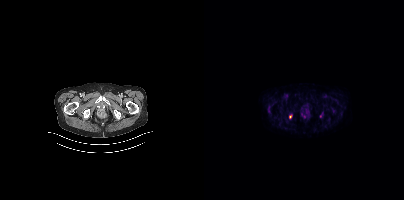
Only PSMA-avid lesion pieces thinner than 2 PET voxels on this slice (not listed).